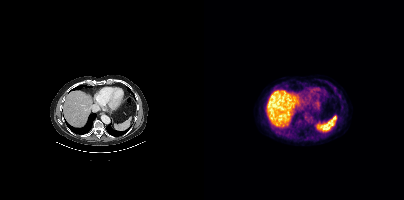
Findings: No tumor lesions annotated on this slice.
Technique: Two-panel axial: CT | PSMA PET, [18F]PSMA-1007 tracer. acquired on Siemens Biograph mCT Flow 20. slice position z = -497 mm.